Paired axial CT (left) and PSMA PET (right), [18F]PSMA-1007 tracer. PET matrix 200×200, 4.1 mm in-plane voxel size.
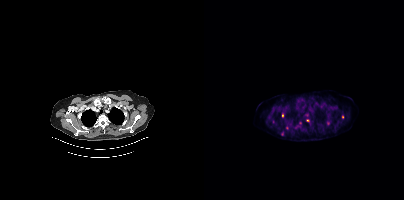
Coordinates are pixels of the whole 404×200 image, on the PET (right) panel. (showing 5 of 7 foci) Small PSMA-avid foci (2 to 4 PET voxels across) near (center x, center y): (300, 123) (282, 133) (282, 115) (342, 117) (287, 128).